Two-panel axial: CT | PSMA PET, 18F tracer.
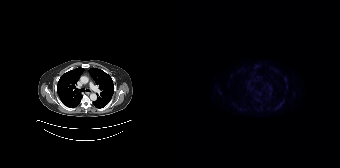
Negative for PSMA-avid disease on this slice.